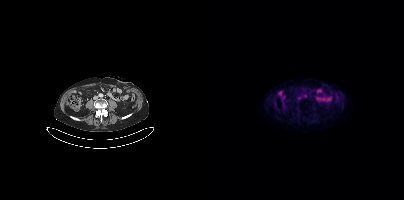
{"modality":"PSMA PET/CT","view":"axial","tracer":"18F-PSMA","image_size":[404,200],"boxes_on":"pet_panel","coord_format":"x0,y0,x1,y1","psma_avid_lesions":false}